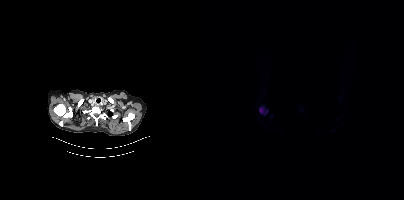
Coordinates are pixels of the whole 404×200 image, on the PET (right) panel. PSMA-avid tumor lesion bounding box (x0, y0)-(x1, y1): (259, 107)-(267, 114).